modality: PSMA PET/CT | tracer: 68Ga-PSMA | view: axial | PET matrix: 168×168
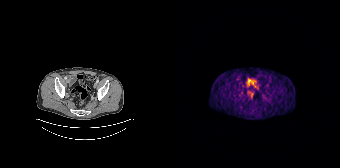
No PSMA-avid tumor lesions on this slice.